Paired axial CT (left) and PSMA PET (right), [68Ga]Ga-PSMA-11 tracer. Acquired on Siemens Biograph mCT Flow 20. Slice position z = -1412 mm. PET matrix 200×200, 4.1 mm in-plane voxel size.
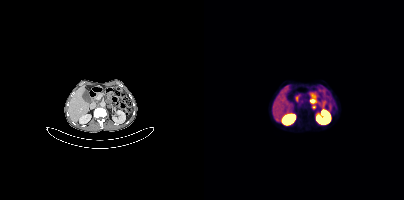
Coordinates are pixels of the whole 404×200 image, on the PET (right) panel. PSMA-avid tumor lesion bounding boxes:
| # | x0 | y0 | x1 | y1 |
|---|---|---|---|---|
| 1 | 310 | 97 | 315 | 104 |